modality: PSMA PET/CT | tracer: [18F]PSMA-1007 | view: axial | PET matrix: 200×200
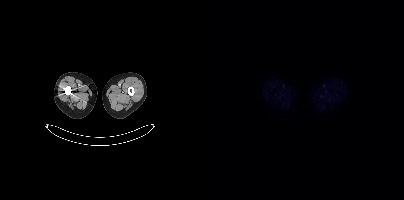
This slice has no annotated PSMA-avid lesion.